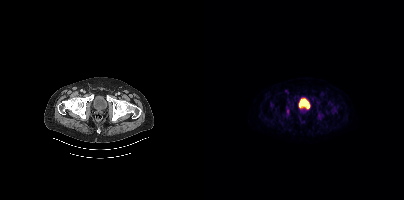
Two-panel axial: CT | PSMA PET, 18F-PSMA tracer. Acquired on Siemens Biograph mCT Flow 20. PET matrix 200×200, 4.1 mm in-plane voxel size. Coordinates are pixels of the whole 404×200 image, on the PET (right) panel. (showing 8 of 9 foci) PSMA-avid tumor lesion bounding boxes (x0, y0)-(x1, y1): (287, 100)-(293, 106) | (286, 107)-(289, 116) | (317, 114)-(322, 119) | (300, 109)-(306, 113) | (270, 102)-(274, 107) | (328, 102)-(331, 106) | (306, 95)-(311, 99). Small PSMA-avid focus (2 to 4 PET voxels across) near (center x, center y): (317, 102).